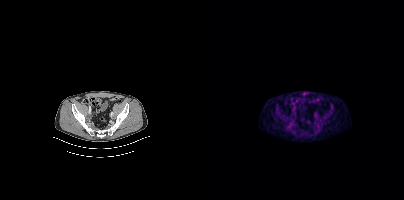
{"image_size":[404,200],"boxes_on":"pet_panel","coord_format":"x0,y0,x1,y1","psma_avid_lesions":false,"modality":"PSMA PET/CT","view":"axial","tracer":"[18F]PSMA-1007"}